modality: PSMA PET/CT | tracer: 18F | view: axial
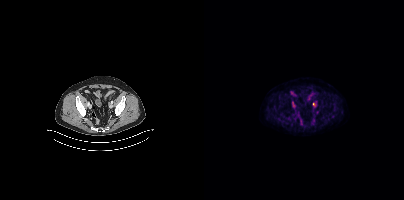
Coordinates are pixels of the whole 404×200 image, on the PET (right) panel. (showing 1 of 3 foci) PSMA-avid tumor lesion bounding box (x0, y0)-(x1, y1): (283, 115)-(291, 121).